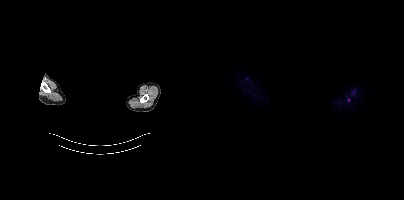
Paired axial CT (left) and PSMA PET (right), 18F-PSMA tracer. Acquired on Siemens Biograph mCT Flow 20. An anonymization step blacked out a rectangle over the head in this scan. Coordinates are pixels of the whole 404×200 image, on the PET (right) panel. Small PSMA-avid focus (2 to 4 PET voxels across) near (center x, center y): (348, 99).